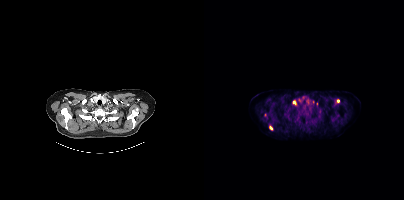
Paired axial CT (left) and PSMA PET (right), 18F tracer. Acquired on Siemens Biograph mCT Flow 20. Slice position z = 136 mm. Coordinates are pixels of the whole 404×200 image, on the PET (right) panel. (showing 3 of 5 foci) Small PSMA-avid foci (2 to 4 PET voxels across) near (center x, center y): (294, 102) / (270, 127) / (338, 101).